- Left: CT. Right: PSMA PET, same axial level, 68Ga tracer
- slice position z = -717 mm
- PET matrix 256×256, 2.7 mm in-plane voxel size
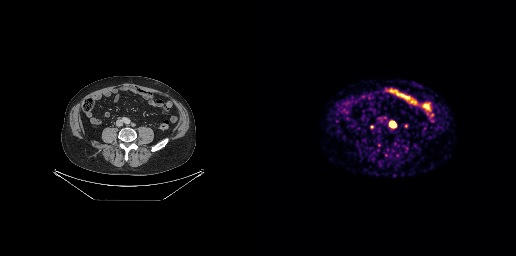
Findings: Coordinates are pixels of the whole 516×256 image, on the PET (right) panel. PSMA-avid tumor lesion bounding box (x1, y1, x2, y2): x1=389 y1=121 x2=396 y2=127.